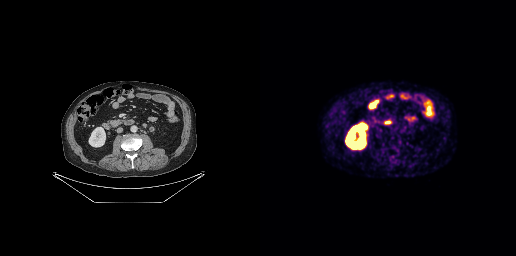
Left: CT. Right: PSMA PET, same axial level, [18F]PSMA-1007 tracer. Acquired on GE Discovery 690. Slice 122 of 263. PET matrix 256×256, 2.7 mm in-plane voxel size. Negative for PSMA-avid disease on this slice.